Two-panel axial: CT | PSMA PET, 18F-PSMA tracer. Acquired on Siemens Biograph mCT Flow 20. Slice 323 of 423.
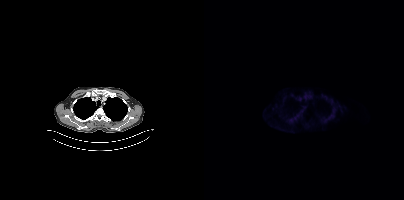
No PSMA-avid tumor lesions on this slice.